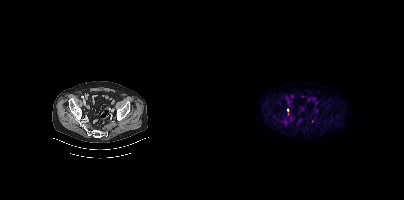
Coordinates are pixels of the whole 404×200 image, on the PET (right) panel. (showing 2 of 3 foci) Small PSMA-avid foci (2 to 4 PET voxels across) near (center x, center y): (288, 113) / (287, 109). Left: CT. Right: PSMA PET, same axial level, 18F-PSMA tracer. Acquired on Siemens Biograph mCT Flow 20.